Technique: Paired axial CT (left) and PSMA PET (right), 18F tracer. acquired on Siemens Biograph mCT Flow 20. slice 134 of 403. PET matrix 200×200, 4.1 mm in-plane voxel size.
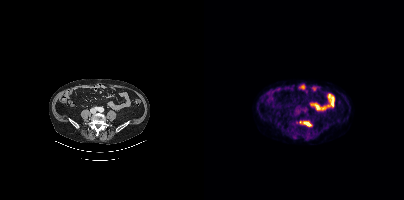
Findings: Coordinates are pixels of the whole 404×200 image, on the PET (right) panel. (showing 1 of 2 foci) PSMA-avid tumor lesion bounding box (x0,y0,x1,y1): [303,121,311,126].